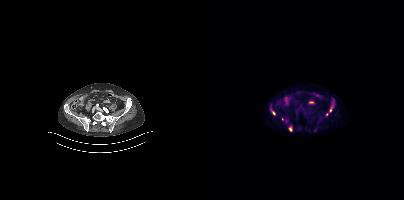
Paired axial CT (left) and PSMA PET (right), [18F]PSMA-1007 tracer. Acquired on Siemens Biograph mCT Flow 20. Slice position z = -1345 mm.
Coordinates are pixels of the whole 404×200 image, on the PET (right) panel. PSMA-avid tumor lesion bounding boxes:
| # | x0 | y0 | x1 | y1 |
|---|---|---|---|---|
| 1 | 329 | 102 | 333 | 111 |
| 2 | 288 | 127 | 292 | 131 |
Small PSMA-avid foci (2 to 4 PET voxels across) near (center x, center y): (273, 112); (326, 114); (333, 99); (282, 118).